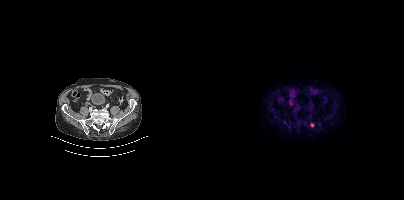
- Paired axial CT (left) and PSMA PET (right), 18F tracer
Findings: Coordinates are pixels of the whole 404×200 image, on the PET (right) panel. Small PSMA-avid focus (2 to 4 PET voxels across) near (center x, center y): (312, 125).